modality: PSMA PET/CT | tracer: 18F | view: axial
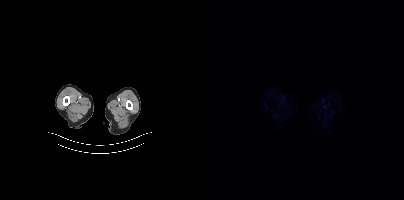
No PSMA-avid tumor lesions on this slice.